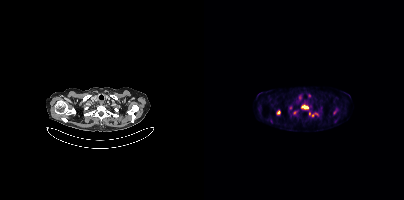
{"modality":"PSMA PET/CT","view":"axial","tracer":"18F","image_size":[404,200],"boxes_on":"pet_panel","coord_format":"x0,y0,x1,y1","partial":true,"lesion_bboxes":[[302,105,308,109],[277,110,280,114]],"small_foci_centers":[[290,107],[309,113],[312,115]]}